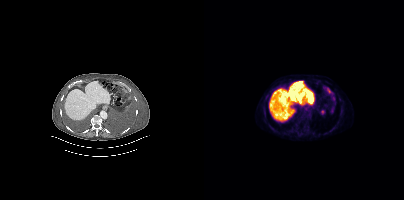
- Two-panel axial: CT | PSMA PET, 18F-PSMA tracer
- acquired on Siemens Biograph mCT Flow 20
Findings: Coordinates are pixels of the whole 404×200 image, on the PET (right) panel. PSMA-avid tumor lesion bounding box (x1, y1, x2, y2): x1=327 y1=88 x2=330 y2=92. Small PSMA-avid foci (2 to 4 PET voxels across) near (center x, center y): (332, 111); (333, 98).